Paired axial CT (left) and PSMA PET (right), [18F]PSMA-1007 tracer. Acquired on Siemens Biograph mCT Flow 20. PET matrix 200×200, 4.1 mm in-plane voxel size.
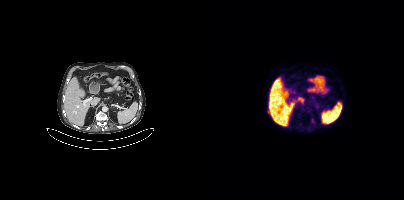
Coordinates are pixels of the whole 404×200 image, on the PET (right) panel. Small PSMA-avid focus (2 to 4 PET voxels across) near (center x, center y): (268, 112).